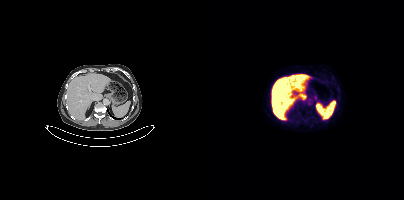
This slice has no annotated PSMA-avid lesion. Left: CT. Right: PSMA PET, same axial level, 18F tracer. PET matrix 200×200, 4.1 mm in-plane voxel size.